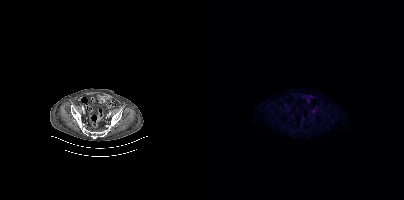
- Two-panel axial: CT | PSMA PET, 18F tracer
- slice 82 of 344
Findings: Coordinates are pixels of the whole 404×200 image, on the PET (right) panel. Small PSMA-avid focus (2 to 4 PET voxels across) near (center x, center y): (313, 111).